Two-panel axial: CT | PSMA PET, 68Ga tracer. Acquired on GE Discovery 690.
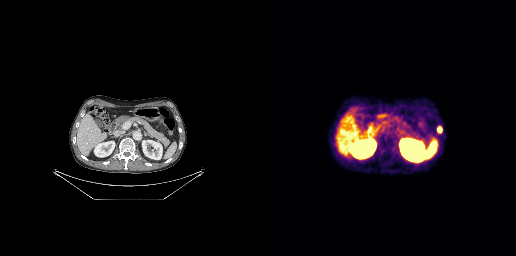
Coordinates are pixels of the whole 516×256 image, on the PET (right) panel. PSMA-avid tumor lesion bounding boxes:
| # | x0 | y0 | x1 | y1 |
|---|---|---|---|---|
| 1 | 437 | 127 | 441 | 132 |